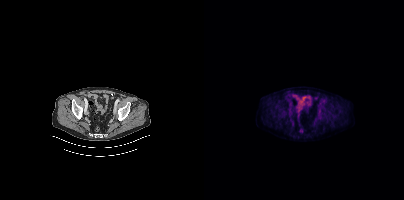
- Two-panel axial: CT | PSMA PET, [18F]PSMA-1007 tracer
Findings: Negative for PSMA-avid disease on this slice.